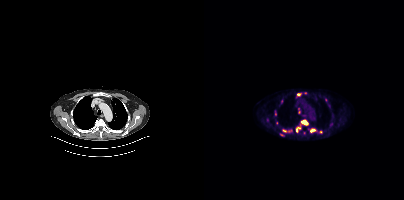
- Left: CT. Right: PSMA PET, same axial level, [18F]PSMA-1007 tracer
- PET matrix 200×200, 4.1 mm in-plane voxel size
Findings: Coordinates are pixels of the whole 404×200 image, on the PET (right) panel. (showing 6 of 10 foci) PSMA-avid tumor lesion bounding boxes (x0, y0)-(x1, y1): (296, 119)-(308, 131) | (282, 129)-(291, 132). Small PSMA-avid foci (2 to 4 PET voxels across) near (center x, center y): (312, 130) | (281, 134) | (298, 94) | (325, 99).